Two-panel axial: CT | PSMA PET, 18F tracer. Acquired on Siemens Biograph mCT Flow 20. Slice 437 of 963. PET matrix 200×200, 4.1 mm in-plane voxel size.
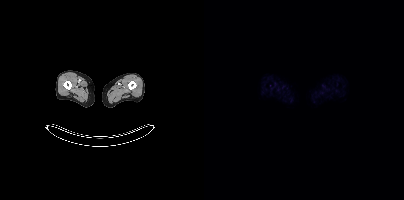
No PSMA-avid tumor lesions on this slice.